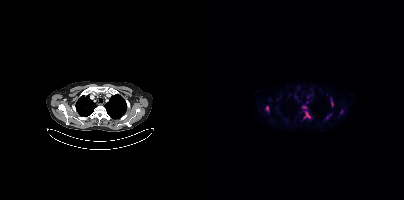
{"modality":"PSMA PET/CT","view":"axial","tracer":"[18F]PSMA-1007","image_size":[404,200],"boxes_on":"pet_panel","coord_format":"x0,y0,x1,y1","partial":true,"lesion_bboxes":[[304,112,310,117],[330,98,333,106]],"small_foci_centers":[[267,108],[304,107],[341,111]]}